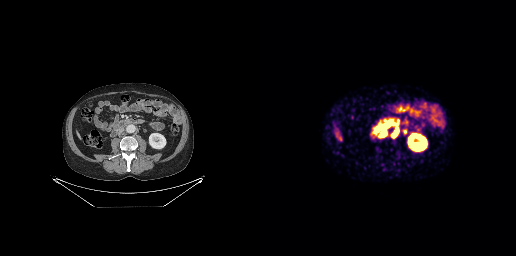
Paired axial CT (left) and PSMA PET (right), [68Ga]Ga-PSMA-11 tracer. Slice 51 of 189. Coordinates are pixels of the whole 516×256 image, on the PET (right) panel. PSMA-avid tumor lesion bounding boxes (x0,y0,x1,y1): [392,128,398,137] [379,132,385,137] [384,124,388,128].